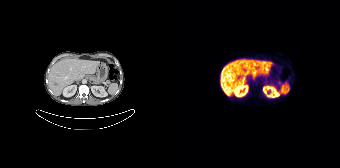
Left: CT. Right: PSMA PET, same axial level, [18F]PSMA-1007 tracer. No tumor lesions annotated on this slice.